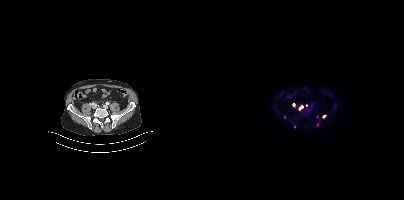
- Paired axial CT (left) and PSMA PET (right), [18F]PSMA-1007 tracer
- slice 129 of 421
- PET matrix 200×200, 4.1 mm in-plane voxel size
Findings: Coordinates are pixels of the whole 404×200 image, on the PET (right) panel. (showing 4 of 5 foci) PSMA-avid tumor lesion bounding box (x0,y0,x1,y1): [299,105,303,109]. Small PSMA-avid foci (2 to 4 PET voxels across) near (center x, center y): (317, 124); (293, 104); (324, 116).